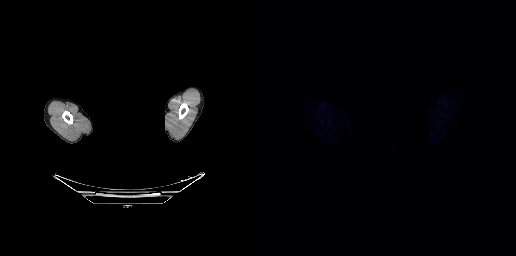
- any black rectangle over the head is a privacy mask, not anatomy
- Two-panel axial: CT | PSMA PET, [18F]PSMA-1007 tracer
- slice 252 of 263
Findings: No tumor lesions annotated on this slice.